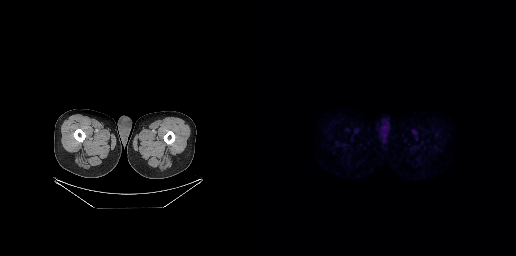
No tumor lesions annotated on this slice. Paired axial CT (left) and PSMA PET (right), [18F]PSMA-1007 tracer. Slice 14 of 263. PET matrix 256×256, 2.7 mm in-plane voxel size.